- Paired axial CT (left) and PSMA PET (right), 68Ga-PSMA tracer
- slice position z = -981 mm
- PET matrix 256×256, 2.7 mm in-plane voxel size
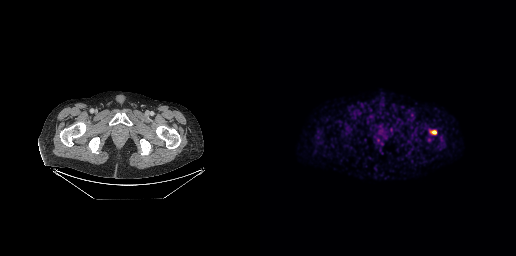
Findings: Coordinates are pixels of the whole 516×256 image, on the PET (right) panel. PSMA-avid tumor lesion bounding box (x0,y0,x1,y1): [431,130,436,134].